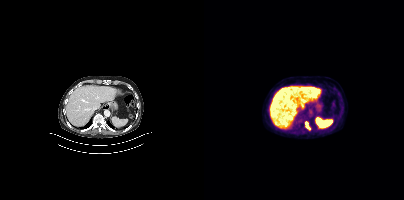
Technique: Two-panel axial: CT | PSMA PET, 18F-PSMA tracer. slice position z = -1150 mm.
Findings: Coordinates are pixels of the whole 404×200 image, on the PET (right) panel. PSMA-avid tumor lesion bounding box (x0,y0,x1,y1): [305,122,310,129].